Technique: Paired axial CT (left) and PSMA PET (right), 18F tracer. PET matrix 200×200, 4.1 mm in-plane voxel size.
Note: De-identified by setting a box covering the face to black before release.
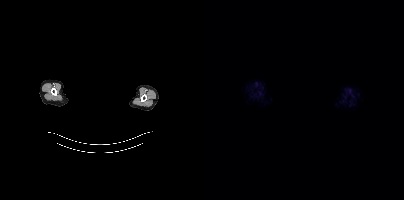
Findings: This slice has no annotated PSMA-avid lesion.